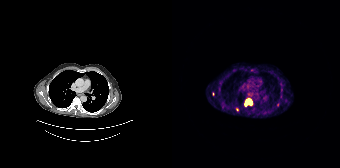
Findings: Coordinates are pixels of the whole 340×168 image, on the PET (right) panel. (showing 3 of 4 foci) PSMA-avid tumor lesion bounding box (x1, y1, x2, y2): x1=245 y1=99 x2=252 y2=105. Small PSMA-avid foci (2 to 4 PET voxels across) near (center x, center y): (281, 90) / (237, 109).
Technique: Two-panel axial: CT | PSMA PET, [68Ga]Ga-PSMA-11 tracer. acquired on Siemens Biograph 64-4R TruePoint. slice position z = -480 mm. PET matrix 168×168, 4.1 mm in-plane voxel size.